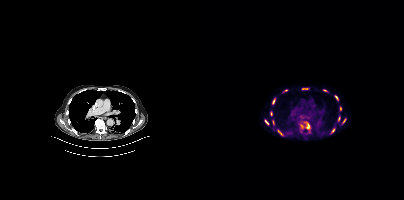
Left: CT. Right: PSMA PET, same axial level, 18F tracer. Acquired on Siemens Biograph mCT Flow 20. PET matrix 200×200, 4.1 mm in-plane voxel size. Coordinates are pixels of the whole 404×200 image, on the PET (right) panel. (showing 14 of 15 foci) PSMA-avid tumor lesion bounding boxes (x0,y0,x1,y1): [304,122,310,129] [301,87,309,90] [272,98,275,104] [334,95,338,100] [338,116,340,121] [300,124,303,128] [265,120,268,124] [331,128,334,132] [278,130,282,135] [340,106,341,110] [323,89,327,91]. Small PSMA-avid foci (2 to 4 PET voxels across) near (center x, center y): (271, 113) (344, 120) (273, 122).